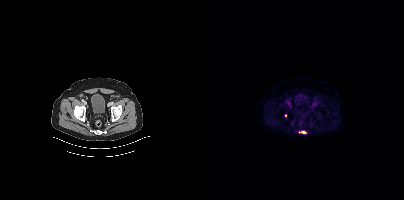
Paired axial CT (left) and PSMA PET (right), 18F tracer. PET matrix 200×200, 4.1 mm in-plane voxel size. Coordinates are pixels of the whole 404×200 image, on the PET (right) panel. PSMA-avid tumor lesion bounding box (x0, y0)-(x1, y1): (298, 130)-(306, 133).